Technique: Paired axial CT (left) and PSMA PET (right), 18F tracer. slice position z = -1298 mm.
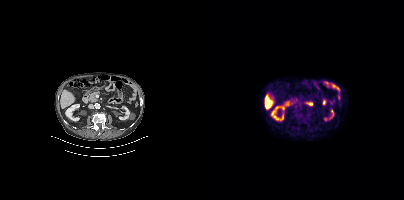
Findings: No tumor lesions annotated on this slice.